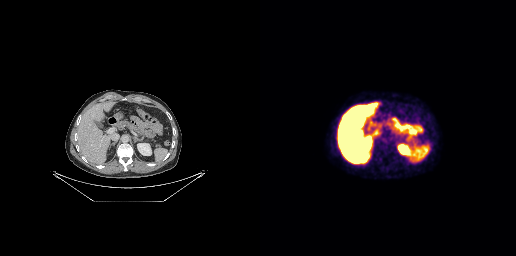
modality: PSMA PET/CT | tracer: 18F | view: axial | PET matrix: 256×256
This slice has no annotated PSMA-avid lesion.